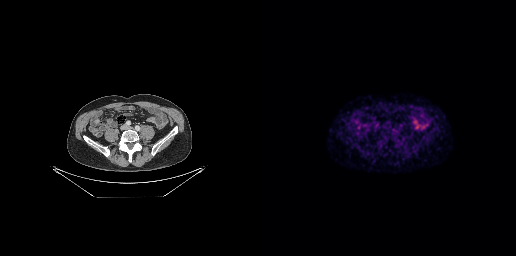
Negative for PSMA-avid disease on this slice.
modality: PSMA PET/CT | tracer: [68Ga]Ga-PSMA-11 | view: axial